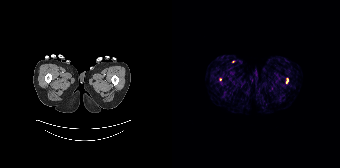
Technique: Paired axial CT (left) and PSMA PET (right), [68Ga]Ga-PSMA-11 tracer. acquired on Siemens Biograph 64-4R TruePoint. slice position z = -1390 mm.
Findings: Coordinates are pixels of the whole 340×168 image, on the PET (right) panel. (showing 2 of 3 foci) Small PSMA-avid foci (2 to 4 PET voxels across) near (center x, center y): (287, 79); (220, 79).